Paired axial CT (left) and PSMA PET (right), 18F tracer. Slice 263 of 399. PET matrix 200×200, 4.1 mm in-plane voxel size.
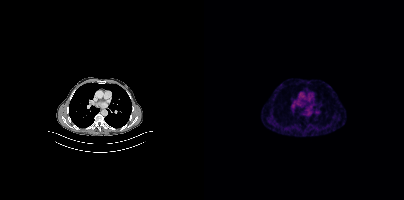
This slice has no annotated PSMA-avid lesion.